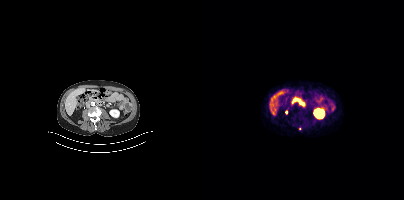
modality: PSMA PET/CT | tracer: 68Ga-PSMA | view: axial | PET matrix: 200×200
Coordinates are pixels of the whole 404×200 image, on the PET (right) panel. Small PSMA-avid foci (2 to 4 PET voxels across) near (center x, center y): (293, 101); (286, 112); (299, 128).